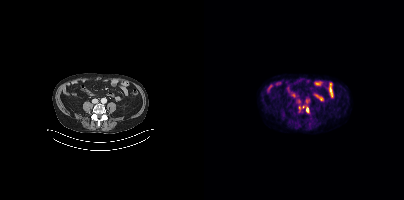
{"modality":"PSMA PET/CT","view":"axial","tracer":"18F-PSMA","image_size":[404,200],"boxes_on":"pet_panel","coord_format":"x0,y0,x1,y1","lesion_bboxes":[[306,107,309,112]],"small_foci_centers":[[299,107],[303,107],[306,101]]}